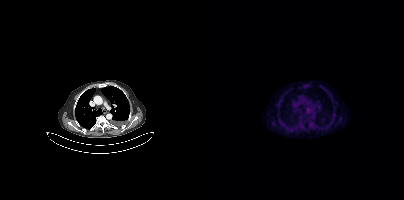
Left: CT. Right: PSMA PET, same axial level, 18F-PSMA tracer. PET matrix 200×200, 4.1 mm in-plane voxel size. This slice has no annotated PSMA-avid lesion.